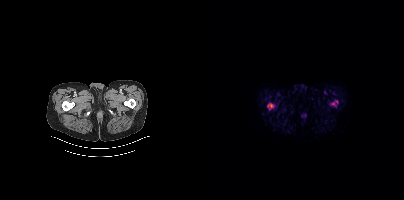
Coordinates are pixels of the whole 404×200 image, on the PET (right) panel. PSMA-avid tumor lesion bounding box (x1, y1, x2, y2): x1=267 y1=103 x2=274 y2=109. Small PSMA-avid foci (2 to 4 PET voxels across) near (center x, center y): (333, 103) | (336, 101). Two-panel axial: CT | PSMA PET, 18F tracer. Slice 12 of 395. PET matrix 200×200, 4.1 mm in-plane voxel size.